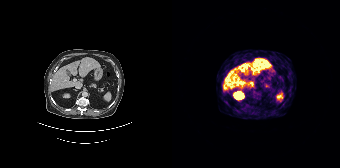
{"image_size":[340,168],"boxes_on":"pet_panel","coord_format":"x0,y0,x1,y1","psma_avid_lesions":false,"modality":"PSMA PET/CT","view":"axial","tracer":"[68Ga]Ga-PSMA-11"}